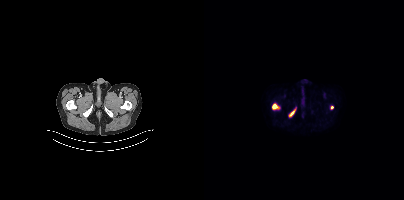
{"modality":"PSMA PET/CT","view":"axial","tracer":"18F","image_size":[404,200],"boxes_on":"pet_panel","coord_format":"x0,y0,x1,y1","lesion_bboxes":[[272,104,279,109],[289,109,295,116]],"small_foci_centers":[[331,107]]}